modality: PSMA PET/CT | tracer: 18F | view: axial
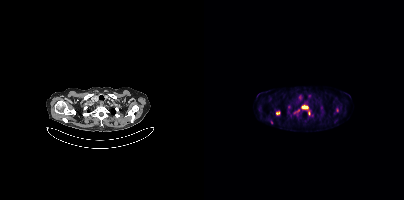
Coordinates are pixels of the whole 404×200 image, on the PET (right) panel. (showing 4 of 5 foci) PSMA-avid tumor lesion bounding boxes (x0,y0,x1,y1): [302,105,308,108]; [276,111,280,115]. Small PSMA-avid foci (2 to 4 PET voxels across) near (center x, center y): (289, 107); (308, 113).